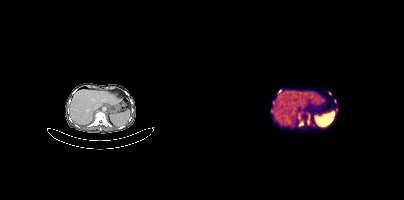
Paired axial CT (left) and PSMA PET (right), 68Ga tracer. Slice position z = -789 mm.
Coordinates are pixels of the whole 404×200 image, on the PET (right) panel. PSMA-avid tumor lesion bounding boxes (partial; 3 more foci not listed):
| # | x0 | y0 | x1 | y1 |
|---|---|---|---|---|
| 1 | 307 | 113 | 310 | 124 |
| 2 | 299 | 121 | 303 | 126 |
| 3 | 271 | 107 | 273 | 112 |
Small PSMA-avid foci (2 to 4 PET voxels across) near (center x, center y): (279, 91); (336, 109); (299, 118); (329, 93).